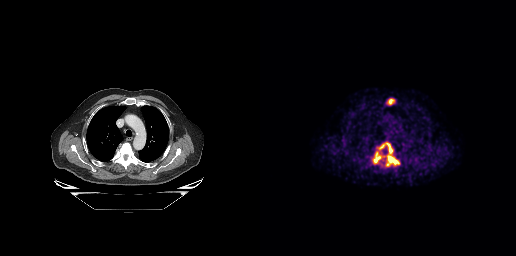
Coordinates are pixels of the whole 516×256 image, on the PET (right) panel. PSMA-avid tumor lesion bounding boxes (x0,y0,x1,y1): [372,142,399,166] [388,98,394,104].